- Paired axial CT (left) and PSMA PET (right), 68Ga-PSMA tracer
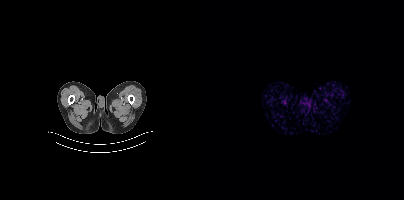
Findings: No PSMA-avid tumor lesions on this slice.